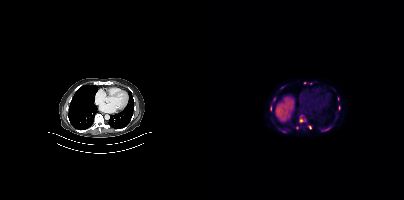
Coordinates are pixels of the whole 404×200 image, on the PET (right) panel. (showing 11 of 12 foci) PSMA-avid tumor lesion bounding boxes (x1, y1, x2, y2): x1=300 y1=118 x2=305 y2=122 | x1=323 y1=127 x2=330 y2=130 | x1=273 y1=97 x2=276 y2=102 | x1=280 y1=86 x2=284 y2=89 | x1=270 y1=106 x2=271 y2=110. Small PSMA-avid foci (2 to 4 PET voxels across) near (center x, center y): (283, 131) | (310, 126) | (338, 98) | (297, 127) | (339, 106) | (304, 82).